- Paired axial CT (left) and PSMA PET (right), 18F tracer
- PET matrix 256×256, 2.7 mm in-plane voxel size
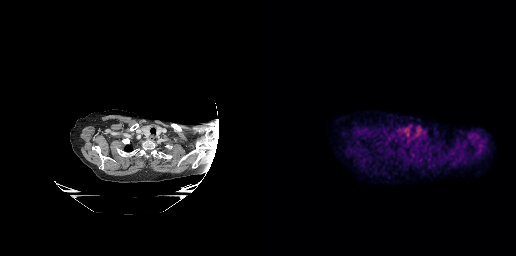
Findings: No tumor lesions annotated on this slice.